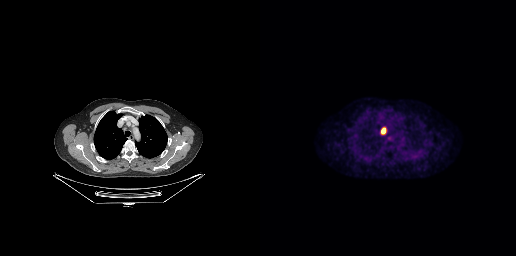
{"image_size":[516,256],"boxes_on":"pet_panel","coord_format":"x0,y0,x1,y1","lesion_bboxes":[[381,127,385,134]],"modality":"PSMA PET/CT","view":"axial","tracer":"[18F]PSMA-1007"}